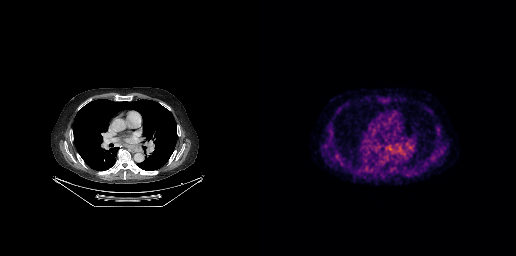
Findings: Negative for PSMA-avid disease on this slice.
Technique: Two-panel axial: CT | PSMA PET, [18F]PSMA-1007 tracer. slice position z = -447 mm.